Paired axial CT (left) and PSMA PET (right), 18F-PSMA tracer.
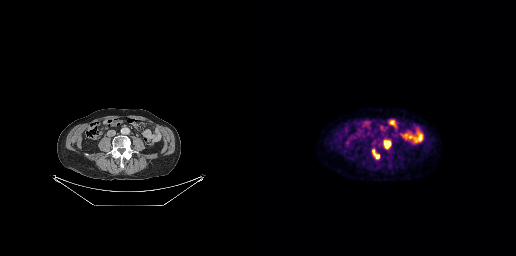
Coordinates are pixels of the whole 516×256 image, on the PET (right) panel. PSMA-avid tumor lesion bounding boxes:
| # | x0 | y0 | x1 | y1 |
|---|---|---|---|---|
| 1 | 372 | 148 | 379 | 158 |
| 2 | 384 | 141 | 390 | 148 |
| 3 | 371 | 140 | 377 | 145 |